Left: CT. Right: PSMA PET, same axial level, 18F tracer. Acquired on Siemens Biograph mCT Flow 20.
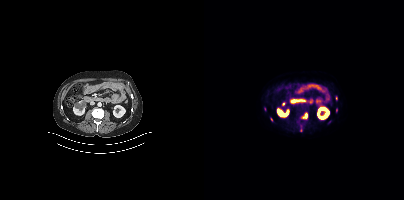
Coordinates are pixels of the whole 404×200 image, on the PET (right) panel. PSMA-avid tumor lesion bounding boxes (partial; 2 more foci not listed):
| # | x0 | y0 | x1 | y1 |
|---|---|---|---|---|
| 1 | 303 | 113 | 307 | 118 |
Small PSMA-avid foci (2 to 4 PET voxels across) near (center x, center y): (271, 119); (336, 98).